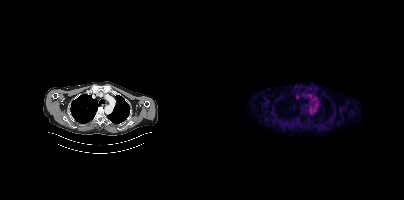
No tumor lesions annotated on this slice.